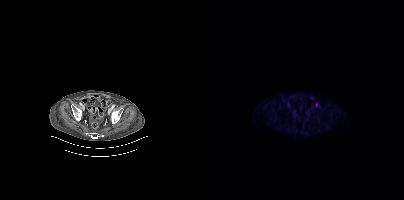
Coordinates are pixels of the whole 404×200 image, on the PET (right) panel. Small PSMA-avid focus (2 to 4 PET voxels across) near (center x, center y): (316, 104).